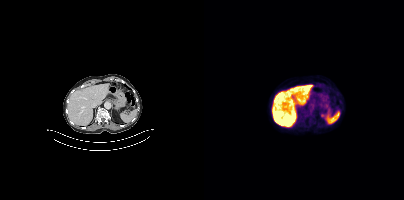
Technique: Paired axial CT (left) and PSMA PET (right), 18F-PSMA tracer. acquired on Siemens Biograph mCT Flow 20.
Findings: This slice has no annotated PSMA-avid lesion.